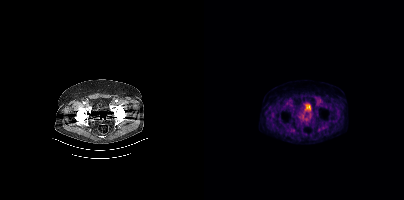
modality: PSMA PET/CT | tracer: [18F]PSMA-1007 | view: axial | PET matrix: 200×200
Negative for PSMA-avid disease on this slice.